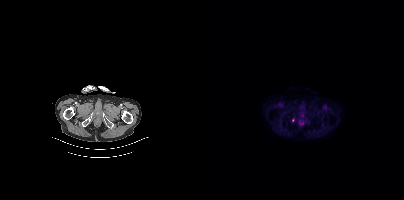
Coordinates are pixels of the whole 404×200 image, on the PET (right) panel. Small PSMA-avid focus (2 to 4 PET voxels across) near (center x, center y): (293, 120).